modality: PSMA PET/CT | tracer: 68Ga-PSMA | view: axial | PET matrix: 200×200
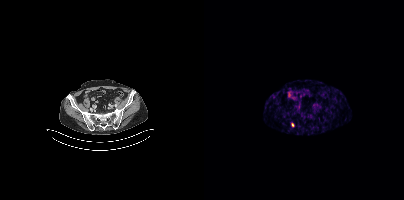
Coordinates are pixels of the whole 404×200 image, on the PET (right) panel. Small PSMA-avid focus (2 to 4 PET voxels across) near (center x, center y): (292, 124).